Technique: Left: CT. Right: PSMA PET, same axial level, 18F-PSMA tracer. acquired on Siemens Biograph mCT Flow 20. slice position z = -1546 mm.
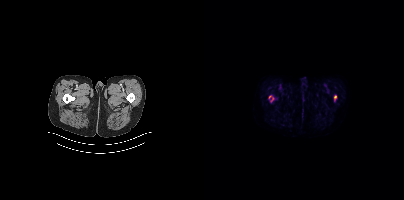
Findings: Coordinates are pixels of the whole 404×200 image, on the PET (right) panel. PSMA-avid tumor lesion bounding boxes (x1, y1, x2, y2): x1=269 y1=95 x2=273 y2=100; x1=334 y1=95 x2=336 y2=99.